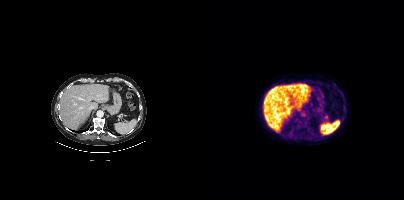
This slice has no annotated PSMA-avid lesion.